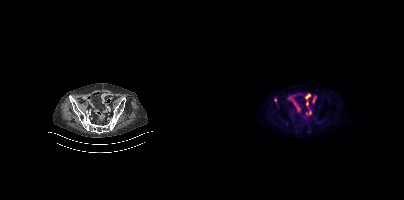
Findings: Coordinates are pixels of the whole 404×200 image, on the PET (right) panel. Small PSMA-avid focus (2 to 4 PET voxels across) near (center x, center y): (275, 99).
- Paired axial CT (left) and PSMA PET (right), 18F tracer
- acquired on Siemens Biograph mCT Flow 20
- PET matrix 200×200, 4.1 mm in-plane voxel size